Technique: Left: CT. Right: PSMA PET, same axial level, 18F-PSMA tracer. acquired on Siemens Biograph mCT Flow 20. PET matrix 200×200, 4.1 mm in-plane voxel size.
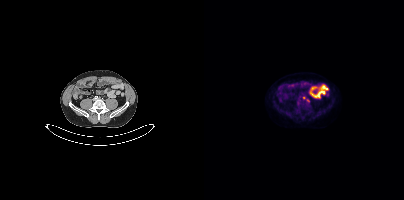
Findings: Coordinates are pixels of the whole 404×200 image, on the PET (right) panel. (showing 1 of 2 foci) Small PSMA-avid focus (2 to 4 PET voxels across) near (center x, center y): (303, 97).